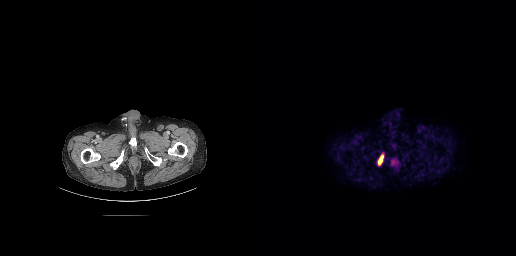
Technique: Left: CT. Right: PSMA PET, same axial level, 18F-PSMA tracer. slice 32 of 263. PET matrix 256×256, 2.7 mm in-plane voxel size.
Findings: Coordinates are pixels of the whole 516×256 image, on the PET (right) panel. PSMA-avid tumor lesion bounding boxes (x0,y0,x1,y1): [390,160,399,167], [377,154,383,165].